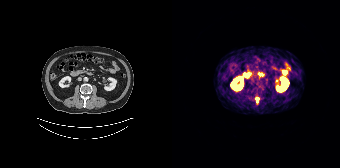
Findings: Coordinates are pixels of the whole 340×168 image, on the PET (right) panel. PSMA-avid tumor lesion bounding box (x0, y0)-(x1, y1): (256, 98)-(259, 102).
Technique: Left: CT. Right: PSMA PET, same axial level, 68Ga-PSMA tracer. acquired on Siemens Biograph 64-4R TruePoint. slice 65 of 165.